modality: PSMA PET/CT | tracer: 68Ga-PSMA | view: axial | PET matrix: 168×168
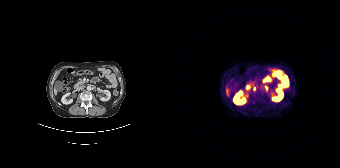
Coordinates are pixels of the whole 340×168 image, on the PET (right) panel. Small PSMA-avid foci (2 to 4 PET voxels across) near (center x, center y): (254, 88); (266, 88).